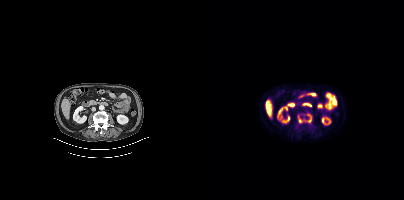
modality: PSMA PET/CT | tracer: 18F-PSMA | view: axial
Coordinates are pixels of the whole 404×200 image, on the PET (right) panel. PSMA-avid tumor lesion bounding box (x0, y0)-(x1, y1): (298, 113)-(311, 123).